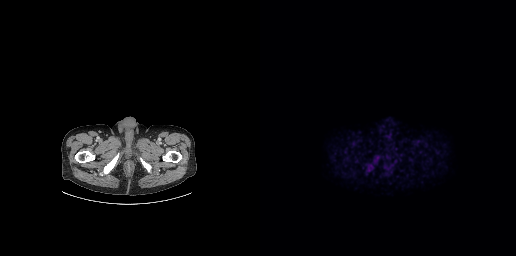
Coordinates are pixels of the whole 516×256 image, on the PET (right) panel. PSMA-avid tumor lesion bounding box (x0, y0)-(x1, y1): (373, 157)-(379, 163). Small PSMA-avid focus (2 to 4 PET voxels across) near (center x, center y): (367, 168). Paired axial CT (left) and PSMA PET (right), [18F]PSMA-1007 tracer.